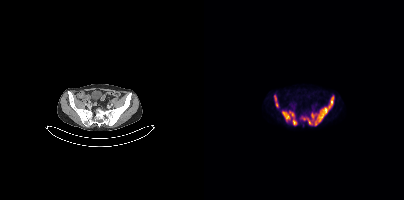
Coordinates are pixels of the whole 404×200 image, on the PET (right) panel. PSMA-avid tumor lesion bounding boxes (x0,y0,x1,y1): [301,95,334,125], [282,110,297,125], [274,95,278,107].